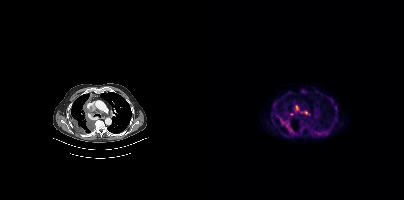
Coordinates are pixels of the whole 404×200 image, on the PET (right) panel. (showing 4 of 5 foci) PSMA-avid tumor lesion bounding boxes (x1, y1, x2, y2): x1=280 y1=118 x2=292 y2=131 | x1=296 y1=106 x2=298 y2=110 | x1=302 y1=126 x2=306 y2=128. Small PSMA-avid focus (2 to 4 PET voxels across) near (center x, center y): (306, 112).